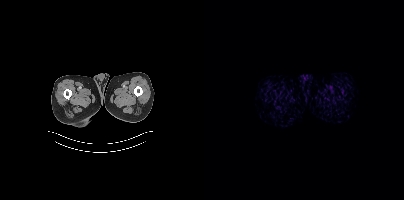
Technique: Two-panel axial: CT | PSMA PET, 18F tracer. acquired on Siemens Biograph mCT Flow 20. PET matrix 200×200, 4.1 mm in-plane voxel size.
Findings: No PSMA-avid tumor lesions on this slice.